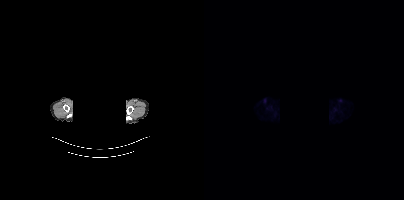
A rectangle over the head was blacked out to remove identifiable facial features.
No PSMA-avid tumor lesions on this slice.